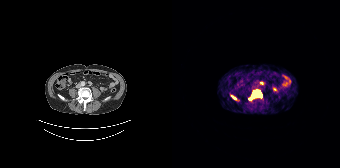
Coordinates are pixels of the whole 340×168 image, on the PET (right) panel. PSMA-avid tumor lesion bounding box (x0,y0,x1,y1): [249,90,262,99]. Small PSMA-avid focus (2 to 4 PET voxels across) near (center x, center y): (233, 97).